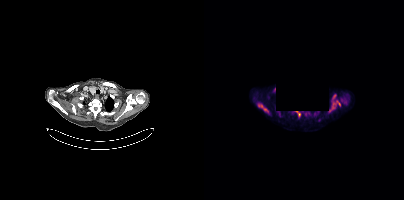
Coordinates are pixels of the whole 404×200 image, on the PET (right) panel. PSMA-avid tumor lesion bounding boxes (x0, y0)-(x1, y1): (329, 100)-(340, 111) / (261, 106)-(268, 112).
Any black rectangle here is a de-identification mask.